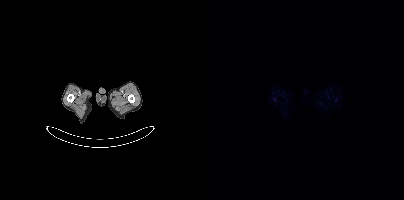
{"modality":"PSMA PET/CT","view":"axial","tracer":"18F","image_size":[404,200],"boxes_on":"pet_panel","coord_format":"x0,y0,x1,y1","psma_avid_lesions":false}